- Left: CT. Right: PSMA PET, same axial level, 18F-PSMA tracer
- PET matrix 200×200, 4.1 mm in-plane voxel size
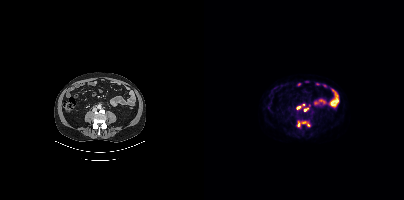
Findings: Coordinates are pixels of the whole 404×200 image, on the PET (right) panel. PSMA-avid tumor lesion bounding boxes (x0, y0)-(x1, y1): (296, 104)-(304, 109) | (303, 107)-(308, 111) | (302, 121)-(309, 126) | (297, 121)-(300, 126).